- Left: CT. Right: PSMA PET, same axial level, [68Ga]Ga-PSMA-11 tracer
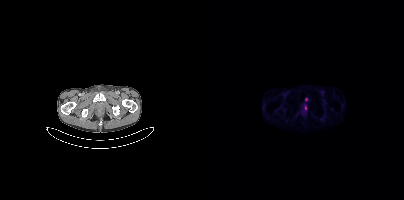
Findings: Coordinates are pixels of the whole 404×200 image, on the PET (right) panel. Small PSMA-avid foci (2 to 4 PET voxels across) near (center x, center y): (306, 108), (306, 99).